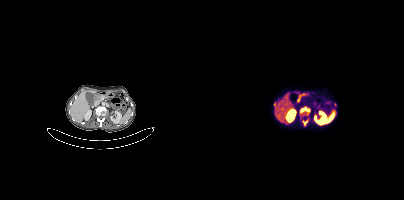
Paired axial CT (left) and PSMA PET (right), [68Ga]Ga-PSMA-11 tracer. Slice position z = -869 mm. Coordinates are pixels of the whole 404×200 image, on the PET (right) panel. (showing 3 of 4 foci) PSMA-avid tumor lesion bounding boxes (x1, y1, x2, y2): x1=300 y1=107 x2=309 y2=114 / x1=303 y1=120 x2=307 y2=125. Small PSMA-avid focus (2 to 4 PET voxels across) near (center x, center y): (335, 104).